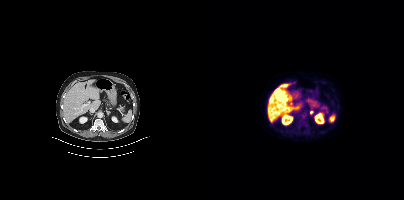
{"modality":"PSMA PET/CT","view":"axial","tracer":"[18F]PSMA-1007","image_size":[404,200],"boxes_on":"pet_panel","coord_format":"x0,y0,x1,y1","lesion_bboxes":[],"small_foci_centers":[[311,112]]}